- Paired axial CT (left) and PSMA PET (right), [18F]PSMA-1007 tracer
- acquired on Siemens Biograph mCT Flow 20
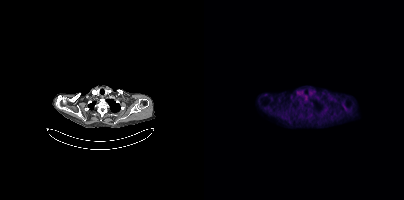
Findings: No PSMA-avid tumor lesions on this slice.